Technique: Paired axial CT (left) and PSMA PET (right), [68Ga]Ga-PSMA-11 tracer. acquired on GE Discovery 690. slice position z = -267 mm.
Note: A rectangular privacy mask was applied before release.
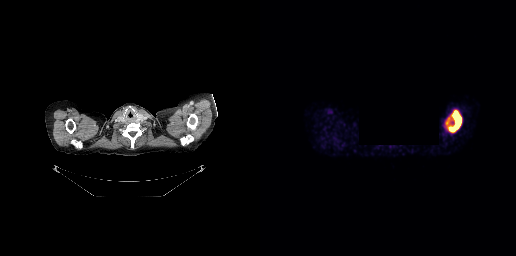
Findings: Coordinates are pixels of the whole 516×256 image, on the PET (right) panel. PSMA-avid tumor lesion bounding box (x0, y0)-(x1, y1): (446, 110)-(461, 132).